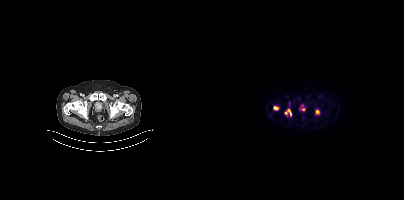
Coordinates are pixels of the whole 404×200 image, on the PET (right) panel. (showing 4 of 5 foci) PSMA-avid tumor lesion bounding boxes (x1, y1, x2, y2): x1=285 y1=109 x2=291 y2=115; x1=315 y1=109 x2=319 y2=114; x1=273 y1=106 x2=278 y2=109. Small PSMA-avid focus (2 to 4 PET voxels across) near (center x, center y): (303, 109).